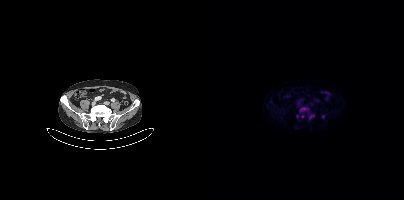
Two-panel axial: CT | PSMA PET, [18F]PSMA-1007 tracer. Acquired on Siemens Biograph mCT Flow 20. Coordinates are pixels of the whole 404×200 image, on the PET (right) panel. (showing 4 of 6 foci) PSMA-avid tumor lesion bounding boxes (x0, y0)-(x1, y1): (300, 107)-(306, 111) / (310, 115)-(314, 118). Small PSMA-avid foci (2 to 4 PET voxels across) near (center x, center y): (323, 116) / (302, 116).